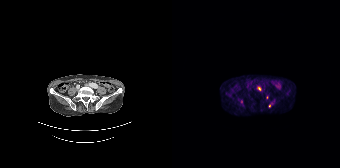
- Paired axial CT (left) and PSMA PET (right), 68Ga-PSMA tracer
- acquired on Siemens Biograph 64-4R TruePoint
Findings: Coordinates are pixels of the whole 340×168 image, on the PET (right) panel. PSMA-avid tumor lesion bounding box (x0,y0,x1,y1): [269,102,273,106]. Small PSMA-avid foci (2 to 4 PET voxels across) near (center x, center y): (241, 101); (259, 88); (267, 97).